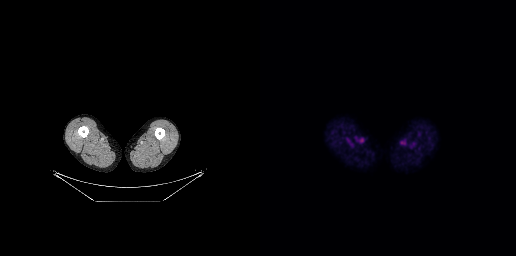
{"modality":"PSMA PET/CT","view":"axial","tracer":"18F","image_size":[516,256],"boxes_on":"pet_panel","coord_format":"x0,y0,x1,y1","psma_avid_lesions":false}